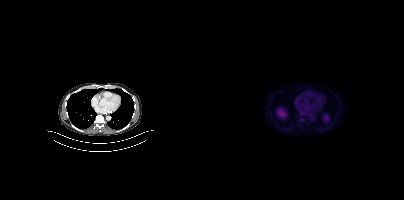
{"modality":"PSMA PET/CT","view":"axial","tracer":"[18F]PSMA-1007","image_size":[404,200],"boxes_on":"pet_panel","coord_format":"x0,y0,x1,y1","psma_avid_lesions":false}